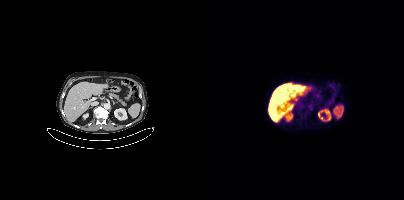
{"modality":"PSMA PET/CT","view":"axial","tracer":"[18F]PSMA-1007","image_size":[404,200],"boxes_on":"pet_panel","coord_format":"x0,y0,x1,y1","psma_avid_lesions":false}